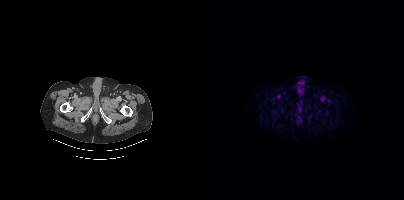
Negative for PSMA-avid disease on this slice.